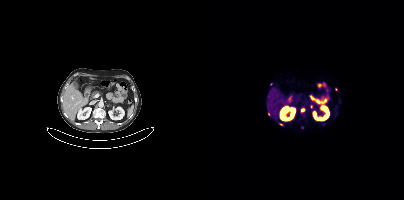
{"modality":"PSMA PET/CT","view":"axial","tracer":"[68Ga]Ga-PSMA-11","image_size":[404,200],"boxes_on":"pet_panel","coord_format":"x0,y0,x1,y1","partial":true,"lesion_bboxes":[[279,123,283,125]],"small_foci_centers":[[302,110],[336,89],[268,114]]}